modality: PSMA PET/CT | tracer: 18F-PSMA | view: axial | PET matrix: 200×200
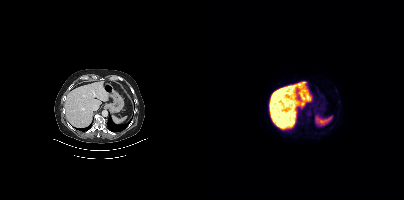
No tumor lesions annotated on this slice.